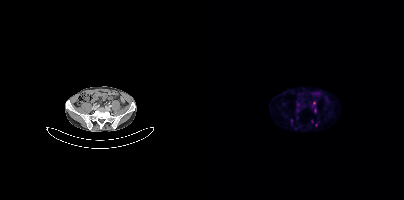
modality: PSMA PET/CT | tracer: [68Ga]Ga-PSMA-11 | view: axial
Coordinates are pixels of the whole 404×200 image, on the PET (right) panel. (showing 2 of 6 foci) Small PSMA-avid foci (2 to 4 PET voxels across) near (center x, center y): (312, 121) (314, 102).